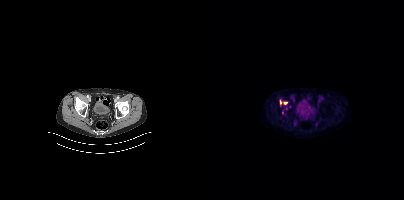
Findings: Coordinates are pixels of the whole 404×200 image, on the PET (right) panel. (showing 2 of 5 foci) Small PSMA-avid foci (2 to 4 PET voxels across) near (center x, center y): (285, 102) / (280, 102).
Technique: Left: CT. Right: PSMA PET, same axial level, 18F tracer.